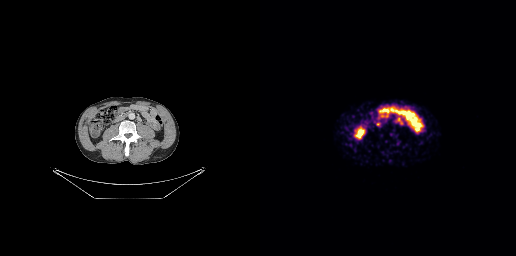
Coordinates are pixels of the whole 516×256 image, on the PET (right) panel. PSMA-avid tumor lesion bounding box (x0, y0)-(x1, y1): (376, 122)-(380, 125).